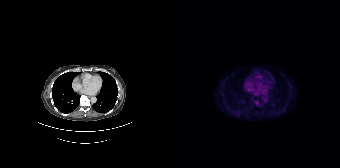
{"modality":"PSMA PET/CT","view":"axial","tracer":"[18F]PSMA-1007","image_size":[340,168],"boxes_on":"pet_panel","coord_format":"x0,y0,x1,y1","partial":true,"lesion_bboxes":[],"small_foci_centers":[[237,114]]}